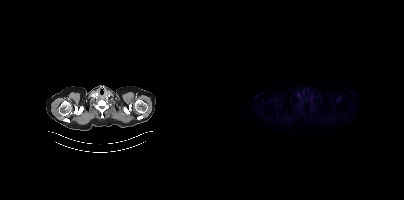
{"modality":"PSMA PET/CT","view":"axial","tracer":"18F","image_size":[404,200],"boxes_on":"pet_panel","coord_format":"x0,y0,x1,y1","psma_avid_lesions":false}